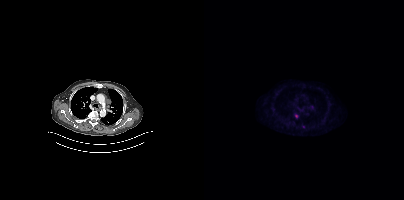
{"modality":"PSMA PET/CT","view":"axial","tracer":"[18F]PSMA-1007","image_size":[404,200],"boxes_on":"pet_panel","coord_format":"x0,y0,x1,y1","lesion_bboxes":[],"small_foci_centers":[[296,115],[303,126]]}